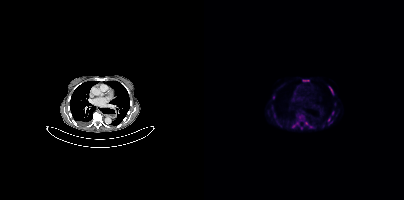
Coordinates are pixels of the whole 404×200 image, on the PET (right) panel. (showing 7 of 10 foci) PSMA-avid tumor lesion bounding boxes (x0,y0,x1,y1): [329,86,333,94], [303,80,308,81]. Small PSMA-avid foci (2 to 4 PET voxels across) near (center x, center y): (329, 119), (273, 97), (306, 123), (332, 113), (293, 126).